Technique: Paired axial CT (left) and PSMA PET (right), 18F tracer. acquired on Siemens Biograph mCT Flow 20.
Note: Face de-identified by blanking a block of the head.
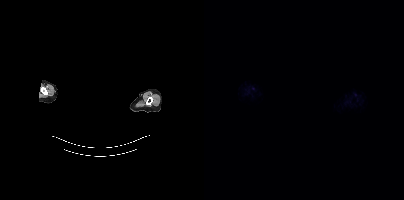
Findings: Negative for PSMA-avid disease on this slice.